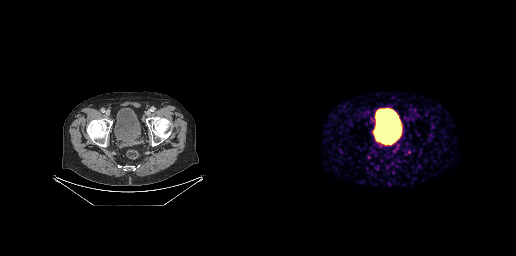
{"image_size":[516,256],"boxes_on":"pet_panel","coord_format":"x0,y0,x1,y1","lesion_bboxes":[[386,134,393,141]],"modality":"PSMA PET/CT","view":"axial","tracer":"[68Ga]Ga-PSMA-11"}